Left: CT. Right: PSMA PET, same axial level, [18F]PSMA-1007 tracer. Slice position z = -905 mm. PET matrix 168×168, 4.1 mm in-plane voxel size.
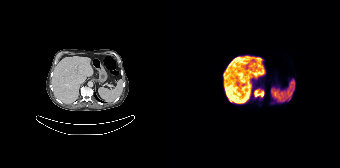
Coordinates are pixels of the whole 340×168 image, on the PET (right) panel. PSMA-avid tumor lesion bounding box (x1, y1, x2, y2): x1=253 y1=88 x2=264 y2=98.